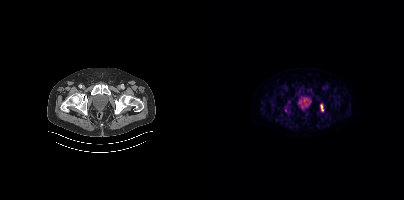
{"modality":"PSMA PET/CT","view":"axial","tracer":"18F-PSMA","image_size":[404,200],"boxes_on":"pet_panel","coord_format":"x0,y0,x1,y1","lesion_bboxes":[[320,105,323,111]]}